Two-panel axial: CT | PSMA PET, [18F]PSMA-1007 tracer.
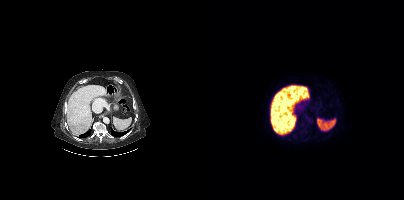
No PSMA-avid tumor lesions on this slice.